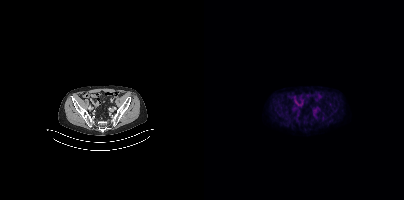
Left: CT. Right: PSMA PET, same axial level, 18F tracer. Acquired on Siemens Biograph mCT Flow 20. Slice 100 of 423. PET matrix 200×200, 4.1 mm in-plane voxel size. No tumor lesions annotated on this slice.